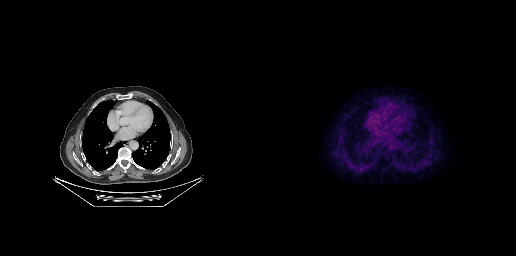
No PSMA-avid tumor lesions on this slice. Left: CT. Right: PSMA PET, same axial level, 18F tracer. Acquired on GE Discovery 690. Slice 171 of 263.